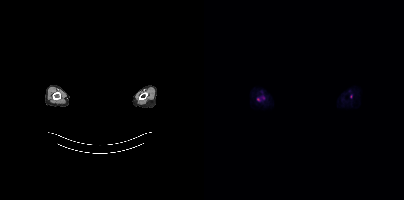
{"modality":"PSMA PET/CT","view":"axial","tracer":"[18F]PSMA-1007","image_size":[404,200],"boxes_on":"pet_panel","coord_format":"x0,y0,x1,y1","redaction":"head region blanked (face removed)","lesion_bboxes":[],"small_foci_centers":[[258,99],[351,96]]}